modality: PSMA PET/CT | tracer: 18F-PSMA | view: axial | PET matrix: 200×200 | de-identification: black rectangle is a privacy mask
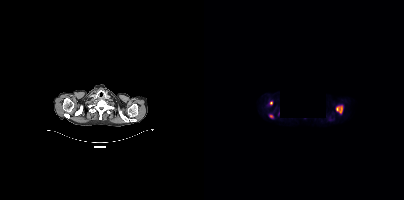
Coordinates are pixels of the whole 404×200 image, on the PET (right) panel. PSMA-avid tumor lesion bounding boxes (x0,y0,x1,y1): [336,106,342,113], [269,115,273,117]. Small PSMA-avid focus (2 to 4 PET voxels across) near (center x, center y): (271, 102).